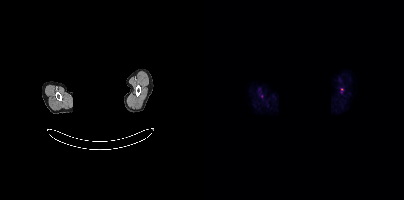
Findings: Coordinates are pixels of the whole 404×200 image, on the PET (right) panel. (showing 1 of 2 foci) Small PSMA-avid focus (2 to 4 PET voxels across) near (center x, center y): (341, 89).
Technique: Two-panel axial: CT | PSMA PET, 18F-PSMA tracer. slice position z = -862 mm. PET matrix 200×200, 4.1 mm in-plane voxel size.
Note: Any black rectangle over the head is a privacy mask, not anatomy.